- Paired axial CT (left) and PSMA PET (right), [18F]PSMA-1007 tracer
- PET matrix 200×200, 4.1 mm in-plane voxel size
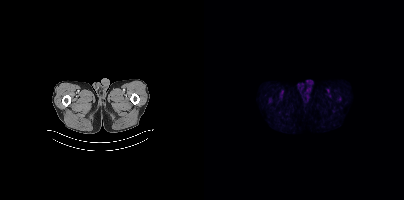
Findings: Negative for PSMA-avid disease on this slice.